Two-panel axial: CT | PSMA PET, [18F]PSMA-1007 tracer. Acquired on Siemens Biograph mCT Flow 20. Slice position z = -34 mm. PET matrix 200×200, 4.1 mm in-plane voxel size.
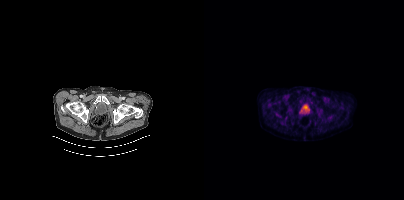
Coordinates are pixels of the whole 404×200 image, on the PET (right) panel. Small PSMA-avid focus (2 to 4 PET voxels across) near (center x, center y): (300, 101).